- Two-panel axial: CT | PSMA PET, 18F tracer
- PET matrix 200×200, 4.1 mm in-plane voxel size
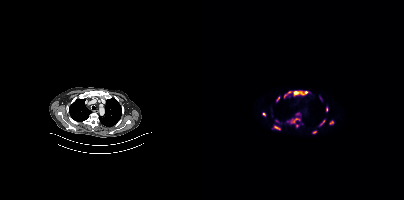
Findings: Coordinates are pixels of the whole 404×200 image, on the PET (right) panel. (showing 13 of 14 foci) PSMA-avid tumor lesion bounding boxes (x1, y1, x2, y2): x1=293 y1=91 x2=308 y2=95 | x1=290 y1=118 x2=300 y2=123 | x1=284 y1=91 x2=291 y2=98 | x1=274 y1=126 x2=280 y2=129 | x1=320 y1=120 x2=325 y2=125 | x1=329 y1=121 x2=333 y2=124 | x1=276 y1=96 x2=279 y2=101 | x1=326 y1=107 x2=328 y2=111. Small PSMA-avid foci (2 to 4 PET voxels across) near (center x, center y): (263, 113) | (314, 132) | (297, 125) | (297, 113) | (320, 98).